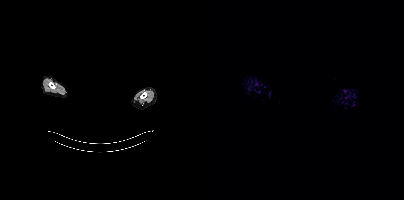
- the head region is masked for de-identification
- Two-panel axial: CT | PSMA PET, 68Ga tracer
- slice position z = -850 mm
Findings: No PSMA-avid tumor lesions on this slice.